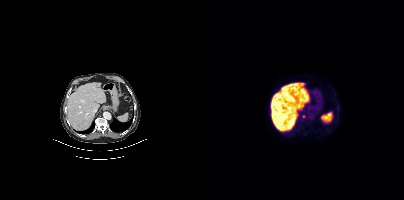
Coordinates are pixels of the whole 404×200 image, on the PET (right) panel. Small PSMA-avid focus (2 to 4 PET voxels across) near (center x, center y): (304, 116).